modality: PSMA PET/CT | tracer: 18F | view: axial
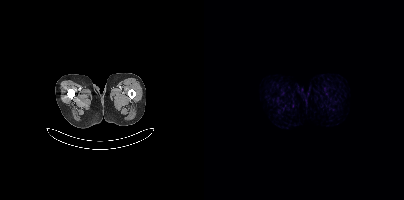
Negative for PSMA-avid disease on this slice.